Left: CT. Right: PSMA PET, same axial level, [18F]PSMA-1007 tracer. Acquired on Siemens Biograph mCT Flow 20. Slice 243 of 427. PET matrix 200×200, 4.1 mm in-plane voxel size.
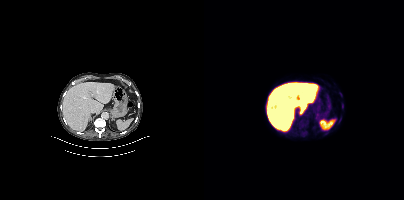
Coordinates are pixels of the whole 404×200 image, on the PET (right) panel. PSMA-avid tumor lesion bounding box (x0,y0,x1,y1): [342,104,343,108]. Small PSMA-avid focus (2 to 4 PET voxels across) near (center x, center y): (340, 94).